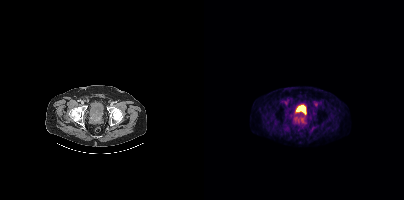
Findings: Coordinates are pixels of the whole 404×200 image, on the PET (right) panel. Small PSMA-avid focus (2 to 4 PET voxels across) near (center x, center y): (303, 117).
Technique: Paired axial CT (left) and PSMA PET (right), 18F tracer. acquired on Siemens Biograph mCT Flow 20. slice 120 of 415. PET matrix 200×200, 4.1 mm in-plane voxel size.